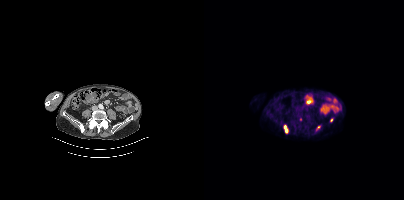
Findings: Coordinates are pixels of the whole 404×200 image, on the PET (right) panel. (showing 3 of 4 foci) PSMA-avid tumor lesion bounding box (x1, y1, x2, y2): x1=284 y1=125 x2=288 y2=133. Small PSMA-avid foci (2 to 4 PET voxels across) near (center x, center y): (318, 127) / (331, 119).
- Left: CT. Right: PSMA PET, same axial level, [18F]PSMA-1007 tracer
- PET matrix 200×200, 4.1 mm in-plane voxel size